Left: CT. Right: PSMA PET, same axial level, 18F-PSMA tracer. Slice 217 of 385. PET matrix 200×200, 4.1 mm in-plane voxel size.
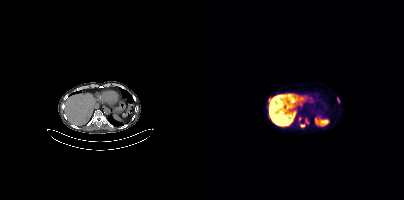
Coordinates are pixels of the whole 404×200 image, on the PET (right) panel. PSMA-avid tumor lesion bounding boxes (partial; 1 more focus not listed):
| # | x0 | y0 | x1 | y1 |
|---|---|---|---|---|
| 1 | 300 | 124 | 304 | 127 |
| 2 | 298 | 117 | 301 | 121 |
| 3 | 337 | 98 | 339 | 102 |
| 4 | 305 | 119 | 308 | 123 |
| 5 | 268 | 98 | 269 | 102 |
Small PSMA-avid focus (2 to 4 PET voxels across) near (center x, center y): (276, 93).